modality: PSMA PET/CT | tracer: 18F-PSMA | view: axial
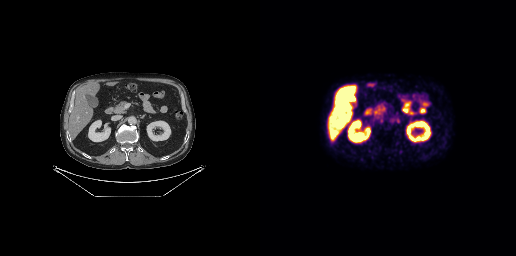
No PSMA-avid tumor lesions on this slice.